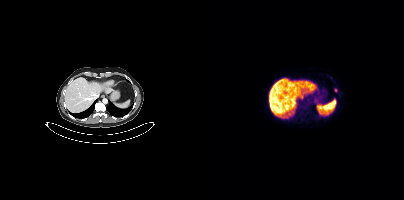
Coordinates are pixels of the whole 404×200 image, on the PET (right) panel. PSMA-avid tumor lesion bounding box (x0, y0)-(x1, y1): (314, 98)-(317, 103). Small PSMA-avid focus (2 to 4 PET voxels across) near (center x, center y): (335, 90). Left: CT. Right: PSMA PET, same axial level, 18F tracer. Slice 253 of 429.